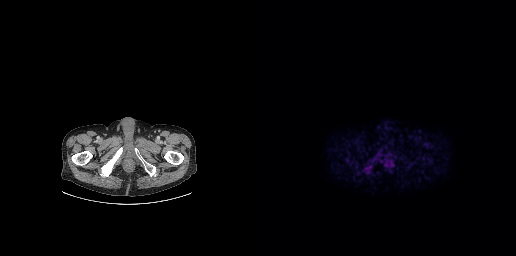
Findings: Coordinates are pixels of the whole 516×256 image, on the PET (right) panel. Small PSMA-avid foci (2 to 4 PET voxels across) near (center x, center y): (367, 168); (376, 160).
- Two-panel axial: CT | PSMA PET, [18F]PSMA-1007 tracer
- acquired on GE Discovery 690
- slice position z = -697 mm